Two-panel axial: CT | PSMA PET, 18F-PSMA tracer. Slice position z = -1168 mm.
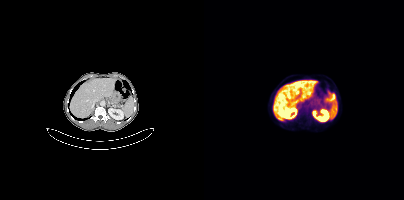
This slice has no annotated PSMA-avid lesion.